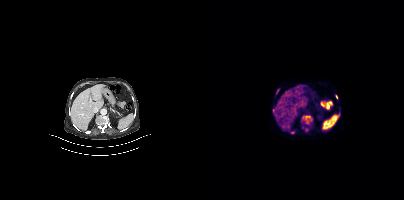
Coordinates are pixels of the whole 404×200 image, on the PET (right) panel. PSMA-avid tumor lesion bounding boxes (partial; 1 more focus not listed):
| # | x0 | y0 | x1 | y1 |
|---|---|---|---|---|
| 1 | 305 | 116 | 310 | 123 |
| 2 | 304 | 127 | 307 | 131 |
| 3 | 290 | 131 | 294 | 133 |
| 4 | 276 | 89 | 278 | 93 |
Small PSMA-avid foci (2 to 4 PET voxels across) near (center x, center y): (273, 110); (336, 96).
Left: CT. Right: PSMA PET, same axial level, 68Ga-PSMA tracer. Acquired on Siemens Biograph mCT Flow 20. Slice position z = 696 mm.